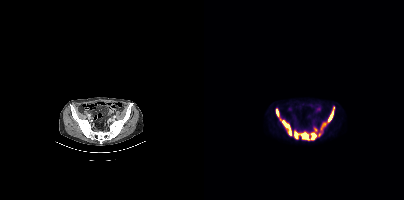
Findings: Coordinates are pixels of the whole 404×200 image, on the PET (right) panel. PSMA-avid tumor lesion bounding boxes (x1, y1, x2, y2): x1=283 y1=121 x2=291 y2=135; x1=322 y1=111 x2=333 y2=126; x1=294 y1=131 x2=298 y2=138; x1=302 y1=133 x2=308 y2=139; x1=312 y1=132 x2=315 y2=139; x1=276 y1=109 x2=278 y2=116; x1=318 y1=131 x2=322 y2=135. Small PSMA-avid foci (2 to 4 PET voxels across) near (center x, center y): (280, 119); (315, 129).
- Two-panel axial: CT | PSMA PET, 18F tracer
- acquired on Siemens Biograph mCT Flow 20
- slice 107 of 435